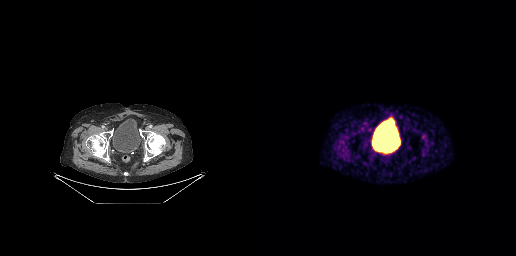
No tumor lesions annotated on this slice.